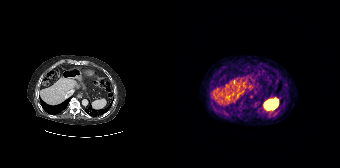
No PSMA-avid tumor lesions on this slice.